Left: CT. Right: PSMA PET, same axial level, [18F]PSMA-1007 tracer. PET matrix 200×200, 4.1 mm in-plane voxel size.
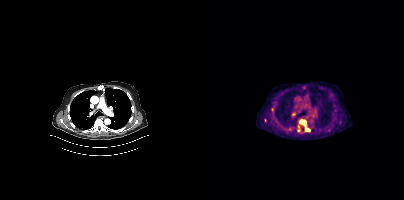
Coordinates are pixels of the whole 404×200 image, on the PET (right) panel. (showing 4 of 5 foci) PSMA-avid tumor lesion bounding boxes (x0, y0)-(x1, y1): (297, 128)-(300, 132); (305, 128)-(309, 130). Small PSMA-avid foci (2 to 4 PET voxels across) near (center x, center y): (303, 122); (272, 109).